Left: CT. Right: PSMA PET, same axial level, 18F-PSMA tracer. Slice 68 of 429. PET matrix 200×200, 4.1 mm in-plane voxel size.
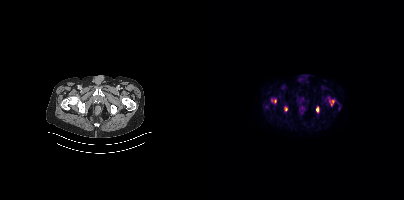
Coordinates are pixels of the whole 404×200 image, on the PET (right) panel. PSMA-avid tumor lesion bounding boxes:
| # | x0 | y0 | x1 | y1 |
|---|---|---|---|---|
| 1 | 330 | 100 | 334 | 105 |
| 2 | 316 | 107 | 318 | 111 |
Small PSMA-avid foci (2 to 4 PET voxels across) near (center x, center y): (274, 100); (286, 109); (271, 100).